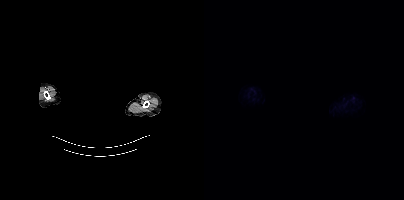
Technique: Two-panel axial: CT | PSMA PET, 18F tracer.
Note: A rectangle over the head was blacked out to remove identifiable facial features.
Findings: No tumor lesions annotated on this slice.